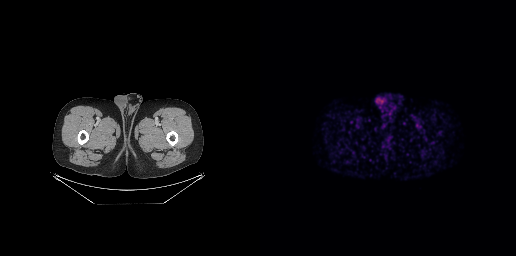
- Left: CT. Right: PSMA PET, same axial level, 68Ga-PSMA tracer
- PET matrix 256×256, 2.7 mm in-plane voxel size
Findings: This slice has no annotated PSMA-avid lesion.